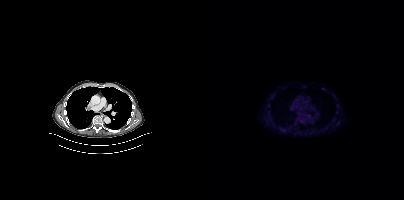
Findings: Negative for PSMA-avid disease on this slice.
- Paired axial CT (left) and PSMA PET (right), 18F-PSMA tracer